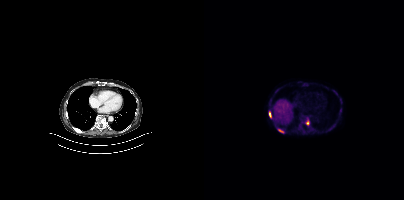
{"image_size":[404,200],"boxes_on":"pet_panel","coord_format":"x0,y0,x1,y1","lesion_bboxes":[[278,129,284,133],[306,120,309,125],[269,112,271,116]],"modality":"PSMA PET/CT","view":"axial","tracer":"18F"}